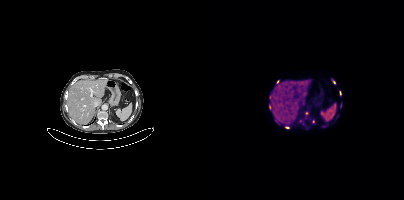
Coordinates are pixels of the whole 404×200 image, on the PET (right) panel. (showing 7 of 12 foci) Small PSMA-avid foci (2 to 4 PET voxels across) near (center x, center y): (313, 121); (286, 127); (277, 81); (334, 81); (340, 105); (300, 120); (325, 125).